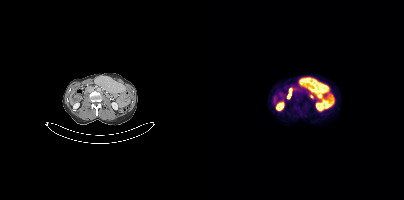
modality: PSMA PET/CT | tracer: 18F-PSMA | view: axial
Negative for PSMA-avid disease on this slice.